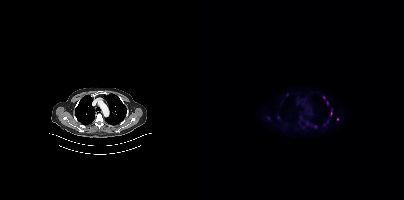
{"modality":"PSMA PET/CT","view":"axial","tracer":"18F","image_size":[404,200],"boxes_on":"pet_panel","coord_format":"x0,y0,x1,y1","partial":true,"lesion_bboxes":[],"small_foci_centers":[[337,119]]}